Two-panel axial: CT | PSMA PET, [18F]PSMA-1007 tracer. Acquired on Siemens Biograph 64-4R TruePoint.
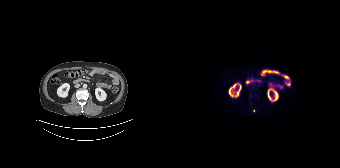
Coordinates are pixels of the whole 340×168 image, on the PET (right) panel. Small PSMA-avid focus (2 to 4 PET voxels across) near (center x, center y): (253, 110).